Paired axial CT (left) and PSMA PET (right), 18F tracer. Acquired on Siemens Biograph mCT Flow 20. Slice 193 of 448. PET matrix 200×200, 4.1 mm in-plane voxel size.
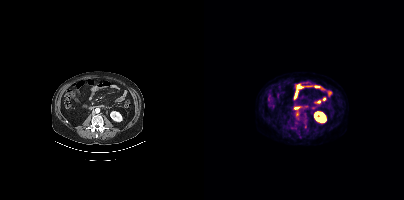
Only PSMA-avid lesion pieces thinner than 2 PET voxels on this slice (not listed).